Paired axial CT (left) and PSMA PET (right), [68Ga]Ga-PSMA-11 tracer. Slice position z = -830 mm.
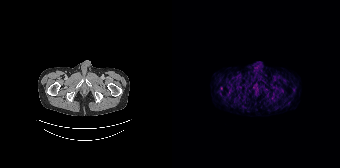
Negative for PSMA-avid disease on this slice.